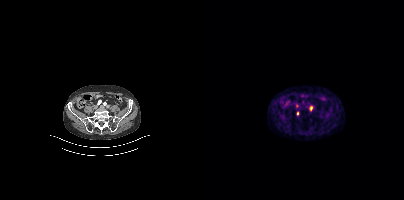
Coordinates are pixels of the whole 404×200 image, on the PET (right) panel. (showing 2 of 3 foci) Small PSMA-avid foci (2 to 4 PET voxels across) near (center x, center y): (311, 108) | (297, 113).
modality: PSMA PET/CT | tracer: 68Ga | view: axial | PET matrix: 200×200